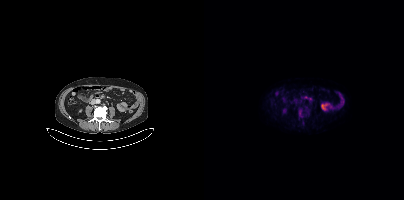
- Paired axial CT (left) and PSMA PET (right), 18F tracer
- slice 162 of 431
Findings: Coordinates are pixels of the whole 404×200 image, on the PET (right) panel. PSMA-avid tumor lesion bounding box (x0,y0,x1,y1): [299,110,301,116].